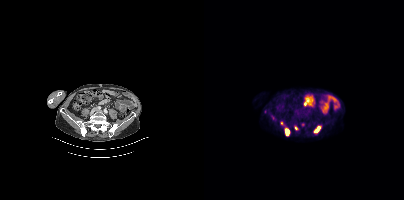
Left: CT. Right: PSMA PET, same axial level, [18F]PSMA-1007 tracer. PET matrix 200×200, 4.1 mm in-plane voxel size.
Coordinates are pixels of the whole 404×200 image, on the PET (right) panel. PSMA-avid tumor lesion bounding boxes (partial; 2 more foci not listed):
| # | x0 | y0 | x1 | y1 |
|---|---|---|---|---|
| 1 | 313 | 125 | 321 | 133 |
| 2 | 285 | 128 | 290 | 136 |
| 3 | 294 | 126 | 298 | 130 |
Small PSMA-avid foci (2 to 4 PET voxels across) near (center x, center y): (273, 117); (281, 123).